Technique: Two-panel axial: CT | PSMA PET, 18F-PSMA tracer. acquired on Siemens Biograph mCT Flow 20. PET matrix 200×200, 4.1 mm in-plane voxel size.
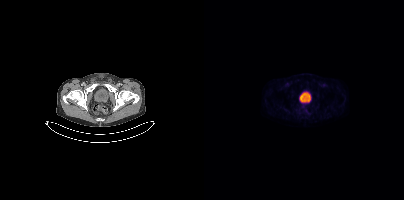
Findings: No PSMA-avid tumor lesions on this slice.